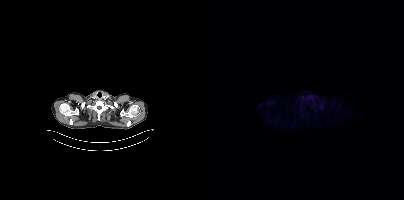
{"modality":"PSMA PET/CT","view":"axial","tracer":"18F","image_size":[404,200],"boxes_on":"pet_panel","coord_format":"x0,y0,x1,y1","psma_avid_lesions":false}